modality: PSMA PET/CT | tracer: 18F-PSMA | view: axial
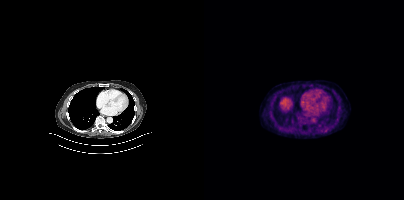
Coordinates are pixels of the whole 404×200 image, on the PET (right) panel. Small PSMA-avid focus (2 to 4 PET voxels across) near (center x, center y): (326, 130).